Left: CT. Right: PSMA PET, same axial level, [18F]PSMA-1007 tracer.
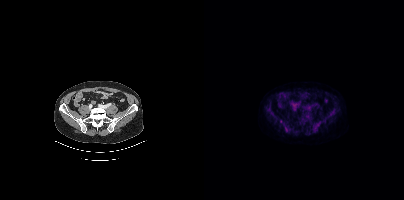
Negative for PSMA-avid disease on this slice.